Two-panel axial: CT | PSMA PET, [18F]PSMA-1007 tracer. PET matrix 200×200, 4.1 mm in-plane voxel size.
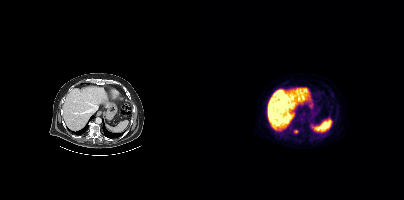
Coordinates are pixels of the whole 404×200 image, on the PET (right) panel. Small PSMA-avid focus (2 to 4 PET voxels across) near (center x, center y): (295, 131).